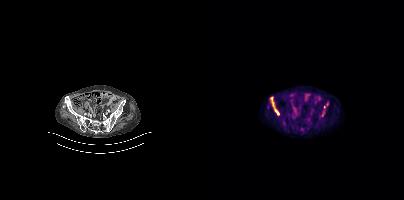
Coordinates are pixels of the whole 404×200 image, on the PET (right) panel. PSMA-avid tumor lesion bounding box (x1, y1, x2, y2): x1=270 y1=99 x2=279 y2=115. Small PSMA-avid focus (2 to 4 PET voxels across) near (center x, center y): (301, 128). Two-panel axial: CT | PSMA PET, 18F tracer. Slice position z = -1444 mm. PET matrix 200×200, 4.1 mm in-plane voxel size.